- Two-panel axial: CT | PSMA PET, 18F tracer
- PET matrix 256×256, 2.7 mm in-plane voxel size
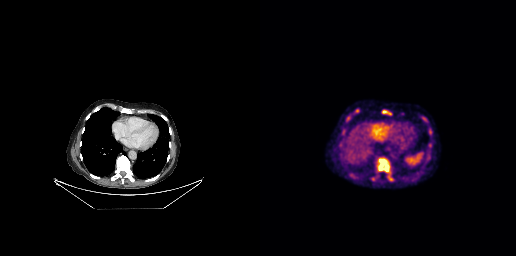
Findings: Coordinates are pixels of the whole 516×256 image, on the PET (right) panel. PSMA-avid tumor lesion bounding boxes (x0, y0)-(x1, y1): (378, 158)-(389, 171) | (382, 110)-(391, 115) | (346, 115)-(350, 121) | (354, 109)-(358, 113) | (429, 129)-(431, 134). Small PSMA-avid foci (2 to 4 PET voxels across) near (center x, center y): (424, 119) | (343, 132).